Paired axial CT (left) and PSMA PET (right), 68Ga-PSMA tracer. Slice 230 of 385. PET matrix 200×200, 4.1 mm in-plane voxel size.
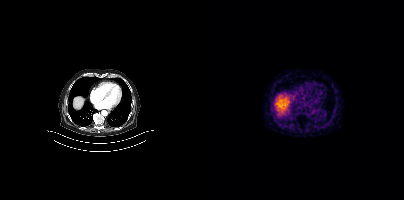
This slice has no annotated PSMA-avid lesion.